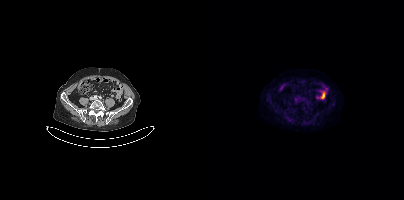
Negative for PSMA-avid disease on this slice.